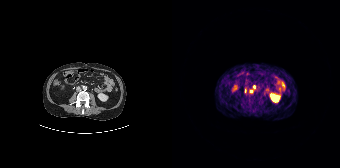
Two-panel axial: CT | PSMA PET, 68Ga-PSMA tracer. PET matrix 168×168, 4.1 mm in-plane voxel size. Coordinates are pixels of the whole 340×168 image, on the PET (right) panel. (showing 2 of 3 foci) Small PSMA-avid foci (2 to 4 PET voxels across) near (center x, center y): (254, 87); (251, 91).